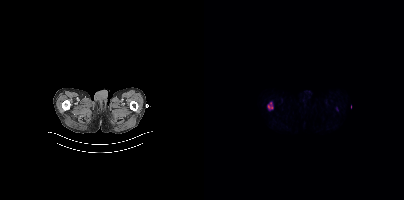
Findings: Coordinates are pixels of the whole 404×200 image, on the PET (right) panel. PSMA-avid tumor lesion bounding box (x0, y0)-(x1, y1): (268, 102)-(273, 109).
Technique: Left: CT. Right: PSMA PET, same axial level, [18F]PSMA-1007 tracer. PET matrix 200×200, 4.1 mm in-plane voxel size.